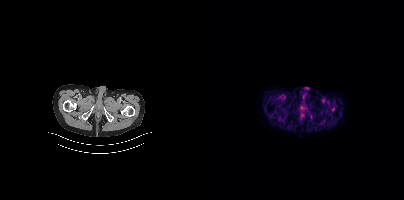
Technique: Paired axial CT (left) and PSMA PET (right), [18F]PSMA-1007 tracer. slice 34 of 407.
Findings: Negative for PSMA-avid disease on this slice.